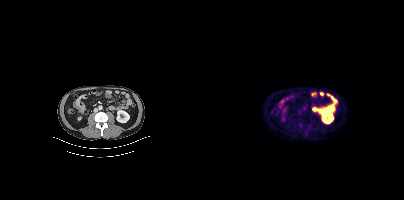
{"modality":"PSMA PET/CT","view":"axial","tracer":"18F-PSMA","image_size":[404,200],"boxes_on":"pet_panel","coord_format":"x0,y0,x1,y1","lesion_bboxes":[[298,118,303,123]],"small_foci_centers":[[300,114]]}